Technique: Left: CT. Right: PSMA PET, same axial level, [18F]PSMA-1007 tracer. acquired on Siemens Biograph 64-4R TruePoint. slice 76 of 195. PET matrix 168×168, 4.1 mm in-plane voxel size.
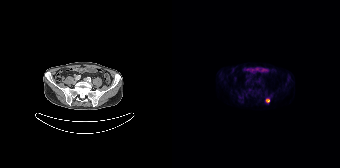
Findings: Coordinates are pixels of the whole 340×168 image, on the PET (right) panel. PSMA-avid tumor lesion bounding box (x0,y0,x1,y1): [265,98,269,102].